Left: CT. Right: PSMA PET, same axial level, 18F tracer. Acquired on Siemens Biograph mCT Flow 20. PET matrix 200×200, 4.1 mm in-plane voxel size.
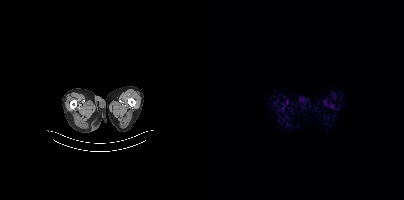
This slice has no annotated PSMA-avid lesion.